Technique: Two-panel axial: CT | PSMA PET, 18F-PSMA tracer.
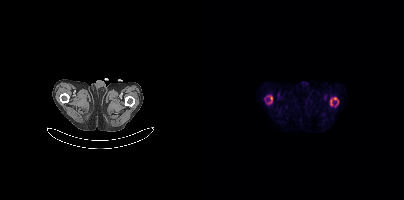
Findings: Coordinates are pixels of the whole 404×200 image, on the PET (right) panel. (showing 2 of 3 foci) PSMA-avid tumor lesion bounding box (x0,y0,x1,y1): [270,96,272,102]. Small PSMA-avid focus (2 to 4 PET voxels across) near (center x, center y): (335, 98).